Technique: Paired axial CT (left) and PSMA PET (right), [18F]PSMA-1007 tracer. PET matrix 200×200, 4.1 mm in-plane voxel size.
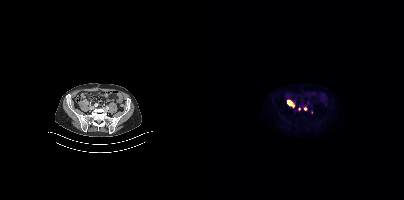
Findings: Coordinates are pixels of the whole 404×200 image, on the PET (right) panel. (showing 3 of 4 foci) PSMA-avid tumor lesion bounding box (x0,y0,x1,y1): [287,100,294,107]. Small PSMA-avid foci (2 to 4 PET voxels across) near (center x, center y): (305, 108), (299, 109).